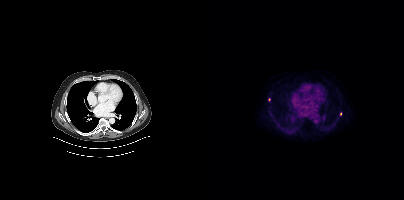
Technique: Left: CT. Right: PSMA PET, same axial level, [18F]PSMA-1007 tracer. PET matrix 200×200, 4.1 mm in-plane voxel size.
Findings: Coordinates are pixels of the whole 404×200 image, on the PET (right) panel. (showing 1 of 2 foci) Small PSMA-avid focus (2 to 4 PET voxels across) near (center x, center y): (340, 113).